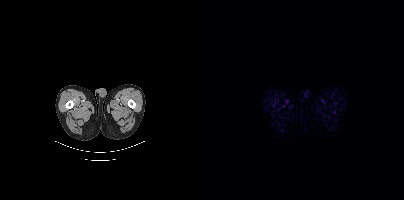
Findings: Negative for PSMA-avid disease on this slice.
- Paired axial CT (left) and PSMA PET (right), 18F tracer
- acquired on Siemens Biograph mCT Flow 20
- slice 16 of 417
- PET matrix 200×200, 4.1 mm in-plane voxel size